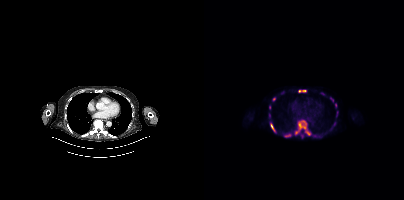
{"image_size":[404,200],"boxes_on":"pet_panel","coord_format":"x0,y0,x1,y1","partial":true,"lesion_bboxes":[[294,120,306,135],[284,134,290,137],[271,124,275,132],[299,90,306,92],[306,131,309,135],[330,97,333,101],[336,111,338,116]],"small_foci_centers":[[274,99],[269,107],[319,136],[302,136],[335,105],[269,115],[334,124]],"modality":"PSMA PET/CT","view":"axial","tracer":"18F-PSMA"}